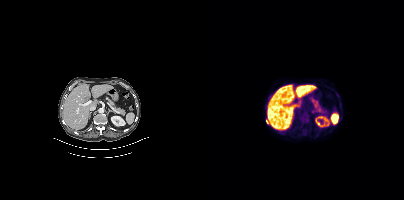
Coordinates are pixels of the whole 404×200 image, on the PET (right) panel. Small PSMA-avid foci (2 to 4 PET voxels across) near (center x, center y): (267, 121); (307, 119).